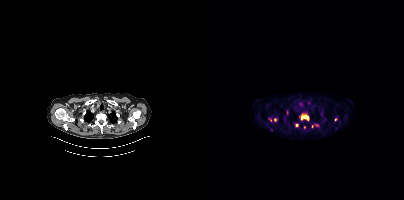
Findings: Coordinates are pixels of the whole 404×200 image, on the PET (right) panel. (showing 6 of 8 foci) PSMA-avid tumor lesion bounding box (x0, y0)-(x1, y1): (299, 113)-(309, 120). Small PSMA-avid foci (2 to 4 PET voxels across) near (center x, center y): (296, 125); (275, 119); (304, 127); (335, 119); (312, 126).
- Left: CT. Right: PSMA PET, same axial level, [18F]PSMA-1007 tracer
- slice 336 of 413
- PET matrix 200×200, 4.1 mm in-plane voxel size